modality: PSMA PET/CT | tracer: 18F-PSMA | view: axial | redaction: black rectangle is a privacy mask
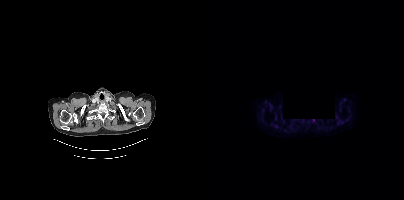
This slice has no annotated PSMA-avid lesion.